Left: CT. Right: PSMA PET, same axial level, 68Ga-PSMA tracer.
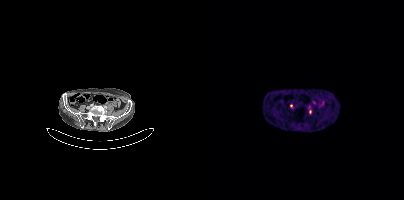
Coordinates are pixels of the whole 404×200 image, on the PET (right) panel. Small PSMA-avid focus (2 to 4 PET voxels across) near (center x, center y): (310, 111).